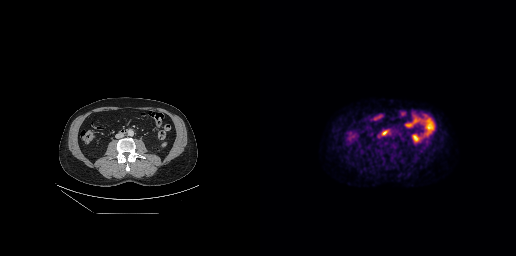
No tumor lesions annotated on this slice.